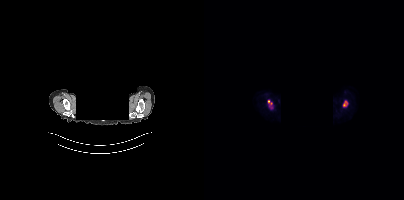
Face de-identified by blanking a block of the head. Left: CT. Right: PSMA PET, same axial level, 18F tracer. Slice position z = -918 mm.
Coordinates are pixels of the whole 404×200 image, on the PET (right) panel. PSMA-avid tumor lesion bounding boxes:
| # | x0 | y0 | x1 | y1 |
|---|---|---|---|---|
| 1 | 343 | 101 | 347 | 106 |
| 2 | 268 | 100 | 272 | 104 |